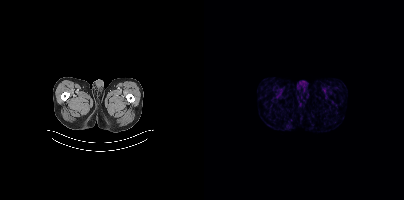
Negative for PSMA-avid disease on this slice.